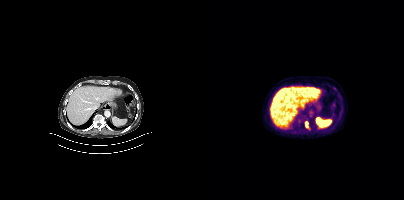
Coordinates are pixels of the whole 404×200 image, on the PET (right) panel. PSMA-avid tumor lesion bounding box (x0,y0,x1,y1): [305,122,307,127].